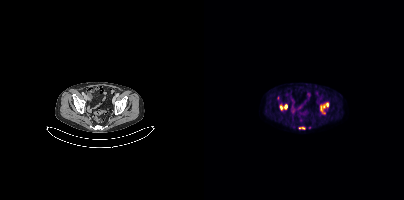
modality: PSMA PET/CT | tracer: [18F]PSMA-1007 | view: axial
Coordinates are pixels of the whole 404×200 image, on the PET (right) panel. (showing 3 of 4 foci) PSMA-avid tumor lesion bounding boxes (x1, y1, x2, y2): x1=320 y1=102 x2=329 y2=114 | x1=280 y1=104 x2=287 y2=110 | x1=299 y1=127 x2=305 y2=129.